- Left: CT. Right: PSMA PET, same axial level, 18F-PSMA tracer
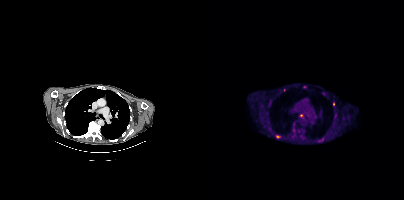
Findings: Coordinates are pixels of the whole 404×200 image, on the PET (right) panel. (showing 5 of 6 foci) PSMA-avid tumor lesion bounding box (x1, y1, x2, y2): x1=320 y1=138 x2=324 y2=141. Small PSMA-avid foci (2 to 4 PET voxels across) near (center x, center y): (277, 136); (333, 104); (304, 86); (284, 90).